- Two-panel axial: CT | PSMA PET, [68Ga]Ga-PSMA-11 tracer
- slice 125 of 195
- PET matrix 168×168, 4.1 mm in-plane voxel size
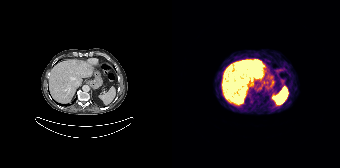
Findings: Coordinates are pixels of the whole 340×168 image, on the PET (right) panel. PSMA-avid tumor lesion bounding boxes (x1, y1, x2, y2): x1=236 y1=60 x2=262 y2=78; x1=234 y1=78 x2=246 y2=104.